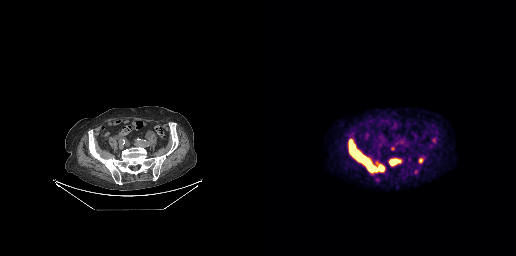
{"modality":"PSMA PET/CT","view":"axial","tracer":"18F-PSMA","image_size":[516,256],"boxes_on":"pet_panel","coord_format":"x0,y0,x1,y1","lesion_bboxes":[[348,139,385,173],[389,158,401,166]],"small_foci_centers":[[420,160],[392,148]]}